- Two-panel axial: CT | PSMA PET, 68Ga tracer
- PET matrix 168×168, 4.1 mm in-plane voxel size
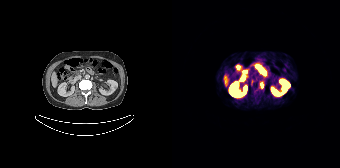
Findings: Coordinates are pixels of the whole 340×168 image, on the PET (right) panel. (showing 1 of 2 foci) PSMA-avid tumor lesion bounding box (x1, y1, x2, y2): x1=260 y1=82 x2=263 y2=88.